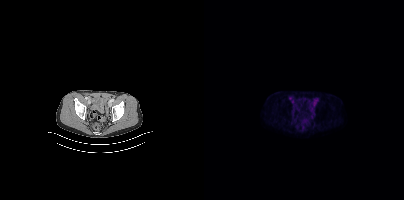
This slice has no annotated PSMA-avid lesion. Paired axial CT (left) and PSMA PET (right), [18F]PSMA-1007 tracer.